Left: CT. Right: PSMA PET, same axial level, 68Ga tracer.
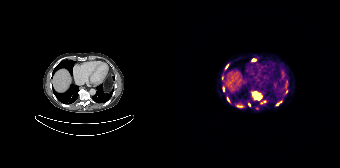
Coordinates are pixels of the whole 340×168 image, on the PET (right) panel. (showing 10 of 11 foci) PSMA-avid tumor lesion bounding boxes (x0, y0)-(x1, y1): (253, 92)-(261, 99) / (277, 101)-(281, 105) / (223, 87)-(224, 91) / (227, 97)-(229, 101). Small PSMA-avid foci (2 to 4 PET voxels across) near (center x, center y): (253, 60) / (226, 66) / (286, 84) / (249, 104) / (256, 108) / (286, 91).